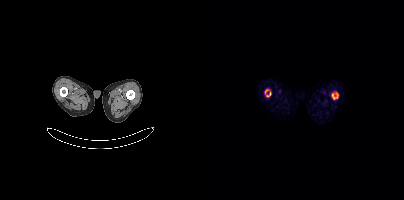
Findings: Coordinates are pixels of the whole 404×200 image, on the PET (right) panel. PSMA-avid tumor lesion bounding boxes (x0, y0)-(x1, y1): (331, 92)-(338, 99) / (265, 89)-(271, 96).
Technique: Two-panel axial: CT | PSMA PET, 18F-PSMA tracer. slice position z = -394 mm.